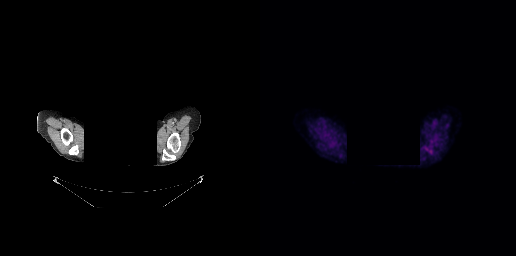
{"modality":"PSMA PET/CT","view":"axial","tracer":"[18F]PSMA-1007","image_size":[516,256],"boxes_on":"pet_panel","coord_format":"x0,y0,x1,y1","psma_avid_lesions":false,"de-identification":"face masked with black rectangle"}